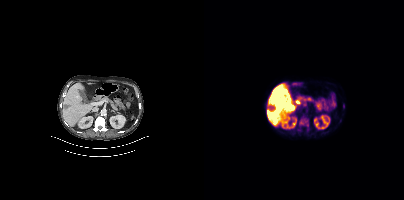
Technique: Left: CT. Right: PSMA PET, same axial level, [18F]PSMA-1007 tracer. acquired on Siemens Biograph mCT Flow 20. PET matrix 200×200, 4.1 mm in-plane voxel size.
Findings: Coordinates are pixels of the whole 404×200 image, on the PET (right) panel. (showing 2 of 4 foci) PSMA-avid tumor lesion bounding boxes (x1, y1, x2, y2): x1=299 y1=118 x2=308 y2=127; x1=343 y1=103 x2=344 y2=108.